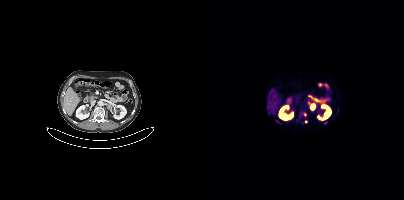
Technique: Left: CT. Right: PSMA PET, same axial level, 68Ga tracer. acquired on Siemens Biograph mCT Flow 20. slice position z = -1235 mm. PET matrix 200×200, 4.1 mm in-plane voxel size.
Findings: Coordinates are pixels of the whole 404×200 image, on the PET (right) panel. (showing 5 of 6 foci) Small PSMA-avid foci (2 to 4 PET voxels across) near (center x, center y): (305, 114); (297, 120); (325, 123); (277, 121); (305, 121).